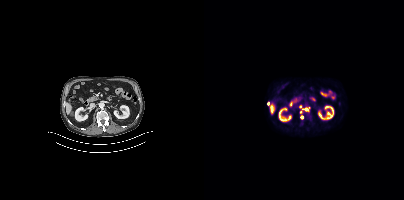
{"modality":"PSMA PET/CT","view":"axial","tracer":"18F-PSMA","image_size":[404,200],"boxes_on":"pet_panel","coord_format":"x0,y0,x1,y1","partial":true,"lesion_bboxes":[],"small_foci_centers":[[301,117],[306,109],[300,111]]}